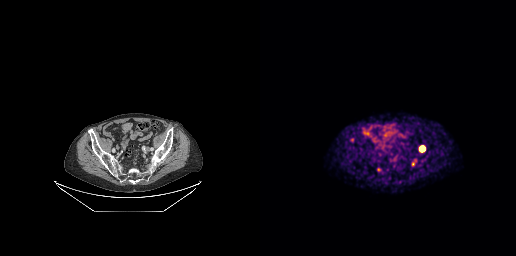
Paired axial CT (left) and PSMA PET (right), 68Ga-PSMA tracer. Coordinates are pixels of the whole 516×256 image, on the PET (right) panel. PSMA-avid tumor lesion bounding boxes (x0, y0)-(x1, y1): (420, 146)-(424, 151); (412, 159)-(416, 165); (350, 138)-(354, 142). Small PSMA-avid focus (2 to 4 PET voxels across) near (center x, center y): (378, 169).